Technique: Left: CT. Right: PSMA PET, same axial level, [18F]PSMA-1007 tracer. slice 1 of 263. PET matrix 256×256, 2.7 mm in-plane voxel size.
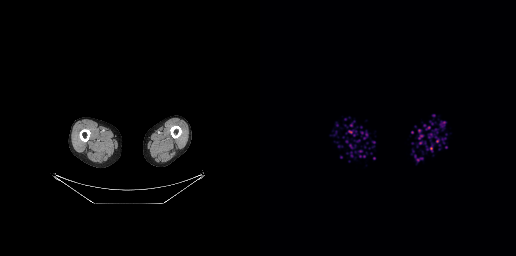
Findings: This slice has no annotated PSMA-avid lesion.